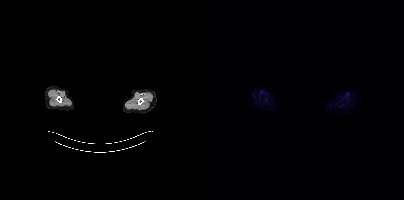
Findings: This slice has no annotated PSMA-avid lesion.
Technique: Paired axial CT (left) and PSMA PET (right), [18F]PSMA-1007 tracer. acquired on Siemens Biograph mCT Flow 20.
Note: De-identified by setting a box covering the face to black before release.